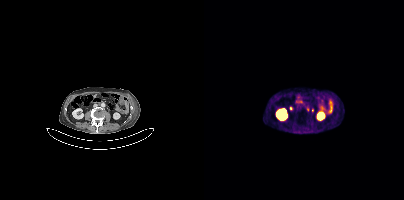
Coordinates are pixels of the whole 404×200 image, on the PET (right) panel. Small PSMA-avid focus (2 to 4 PET voxels across) near (center x, center y): (307, 109).